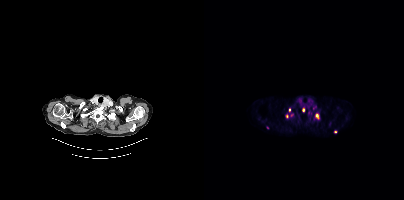
Coordinates are pixels of the whole 404×200 image, on the PET (right) panel. (showing 6 of 7 foci) PSMA-avid tumor lesion bounding box (x0, y0)-(x1, y1): (316, 114)-(318, 118). Small PSMA-avid foci (2 to 4 PET voxels across) near (center x, center y): (303, 110); (287, 116); (289, 110); (292, 115); (267, 127). Left: CT. Right: PSMA PET, same axial level, [68Ga]Ga-PSMA-11 tracer. Slice position z = -984 mm.